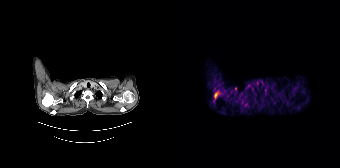
modality: PSMA PET/CT | tracer: 68Ga-PSMA | view: axial
Coordinates are pixels of the whole 340×168 image, on the PET (right) panel. PSMA-avid tumor lesion bounding box (x0, y0)-(x1, y1): (214, 91)-(219, 98). Small PSMA-avid focus (2 to 4 PET voxels across) near (center x, center y): (235, 88).